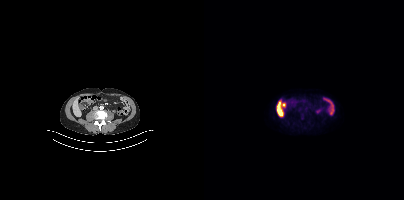
Technique: Paired axial CT (left) and PSMA PET (right), [18F]PSMA-1007 tracer. PET matrix 200×200, 4.1 mm in-plane voxel size.
Findings: This slice has no annotated PSMA-avid lesion.